Paired axial CT (left) and PSMA PET (right), 18F tracer. PET matrix 200×200, 4.1 mm in-plane voxel size.
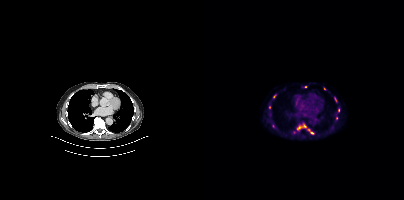
Coordinates are pixels of the whole 404×200 image, on the PET (right) panel. (showing 9 of 12 foci) Small PSMA-avid foci (2 to 4 PET voxels across) near (center x, center y): (298, 128), (338, 110), (312, 132), (305, 86), (324, 88), (334, 98), (269, 107), (304, 126), (336, 117).